Technique: Paired axial CT (left) and PSMA PET (right), 68Ga-PSMA tracer. acquired on Siemens Biograph mCT Flow 20. slice position z = -1604 mm.
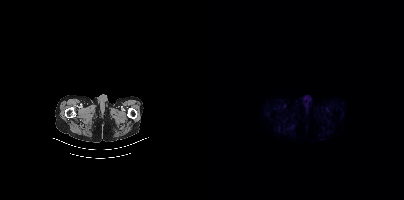
Findings: No tumor lesions annotated on this slice.